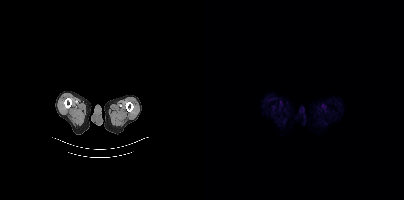
No PSMA-avid tumor lesions on this slice.